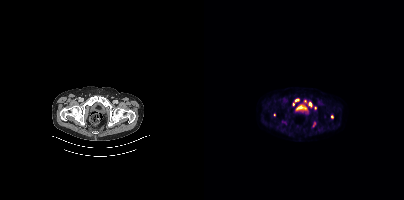
Coordinates are pixels of the whole 404×200 image, on the PET (right) panel. PSMA-avid tumor lesion bounding boxes (x1, y1, x2, y2): x1=308 y1=102 x2=312 y2=106; x1=295 y1=99 x2=299 y2=101. Small PSMA-avid foci (2 to 4 PET voxels across) near (center x, center y): (332, 116); (293, 104); (315, 108); (305, 101); (274, 114).